A rectangular block over the head has been blanked out for de-identification.
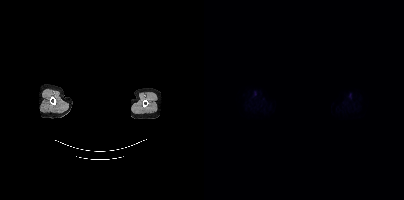
Negative for PSMA-avid disease on this slice.